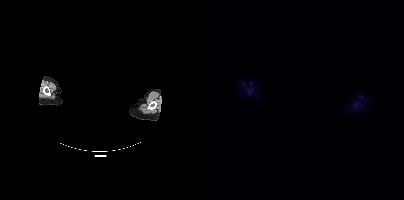
No tumor lesions annotated on this slice. De-identified by setting a box covering the face to black before release. Paired axial CT (left) and PSMA PET (right), [18F]PSMA-1007 tracer.